Paired axial CT (left) and PSMA PET (right), 68Ga tracer. Slice position z = -1358 mm.
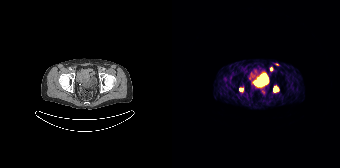
Coordinates are pixels of the whole 340×168 image, on the PET (right) panel. PSMA-avid tumor lesion bounding box (x0,y0,x1,y1): [274,86,278,91]. Small PSMA-avid foci (2 to 4 PET voxels across) near (center x, center y): (271, 69); (241, 89); (277, 64).